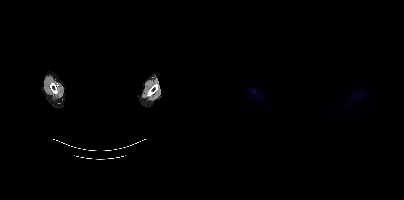
Technique: Two-panel axial: CT | PSMA PET, [18F]PSMA-1007 tracer. acquired on Siemens Biograph mCT Flow 20. slice 359 of 377.
Note: An anonymization step blacked out a rectangle over the head in this scan.
Findings: No PSMA-avid tumor lesions on this slice.